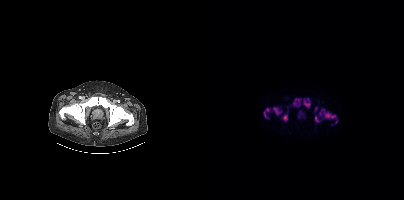
{"modality":"PSMA PET/CT","view":"axial","tracer":"18F-PSMA","image_size":[404,200],"boxes_on":"pet_panel","coord_format":"x0,y0,x1,y1","lesion_bboxes":[[319,109,337,123],[293,98,301,107],[303,98,310,106],[263,108,270,118],[273,107,281,114],[283,115,287,121],[315,116,320,122],[315,107,317,111]]}